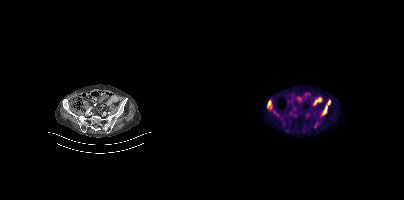
Coordinates are pixels of the whole 404×200 image, on the PET (right) panel. PSMA-avid tumor lesion bounding boxes (x1, y1, x2, y2): x1=267 y1=100 x2=272 y2=108; x1=325 y1=103 x2=329 y2=111.